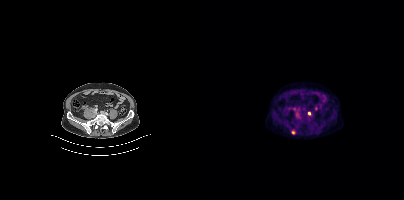
{"image_size":[404,200],"boxes_on":"pet_panel","coord_format":"x0,y0,x1,y1","lesion_bboxes":[[291,130,295,134]],"small_foci_centers":[[309,113]],"modality":"PSMA PET/CT","view":"axial","tracer":"18F-PSMA"}